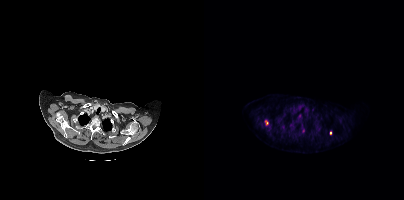
Coordinates are pixels of the whole 404×200 image, on the PET (right) panel. Small PSMA-avid foci (2 to 4 PET voxels across) near (center x, center y): (266, 122); (330, 132). Paired axial CT (left) and PSMA PET (right), [18F]PSMA-1007 tracer. Slice 347 of 431.